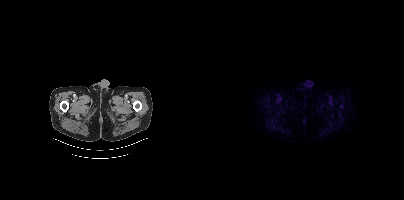
{"modality":"PSMA PET/CT","view":"axial","tracer":"18F","image_size":[404,200],"boxes_on":"pet_panel","coord_format":"x0,y0,x1,y1","psma_avid_lesions":false}